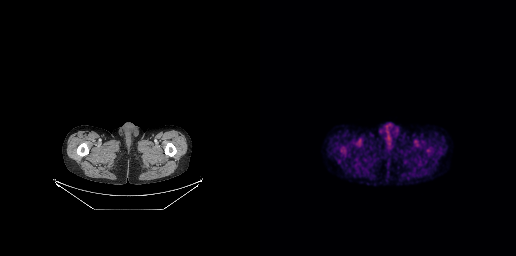
{"modality":"PSMA PET/CT","view":"axial","tracer":"18F","image_size":[516,256],"boxes_on":"pet_panel","coord_format":"x0,y0,x1,y1","psma_avid_lesions":false}